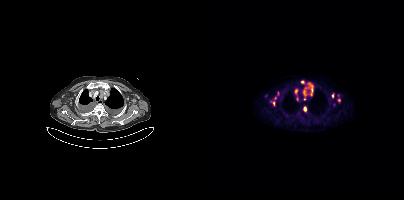
Coordinates are pixels of the whole 404×200 image, on the PET (right) panel. (showing 10 of 12 foci) PSMA-avid tumor lesion bounding boxes (x0, y0)-(x1, y1): (308, 84)-(313, 95) / (270, 96)-(276, 106) / (303, 87)-(306, 96) / (303, 106)-(306, 111) / (295, 89)-(297, 93). Small PSMA-avid foci (2 to 4 PET voxels across) near (center x, center y): (302, 82) / (339, 100) / (332, 95) / (304, 99) / (265, 95).